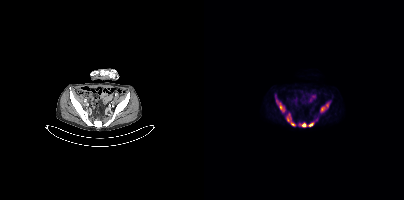
Two-panel axial: CT | PSMA PET, 18F tracer. PET matrix 200×200, 4.1 mm in-plane voxel size.
Coordinates are pixels of the whole 404×200 image, on the PET (right) panel. PSMA-avid tumor lesion bounding boxes:
| # | x0 | y0 | x1 | y1 |
|---|---|---|---|---|
| 1 | 275 | 95 | 285 | 112 |
| 2 | 286 | 112 | 295 | 126 |
| 3 | 299 | 122 | 314 | 127 |
| 4 | 320 | 103 | 328 | 112 |